modality: PSMA PET/CT | tracer: [18F]PSMA-1007 | view: axial | PET matrix: 200×200
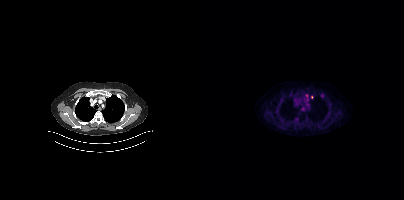
Coordinates are pixels of the whole 404×200 image, on the PET (right) panel. (showing 1 of 2 foci) Small PSMA-avid focus (2 to 4 PET voxels across) near (center x, center y): (311, 97).